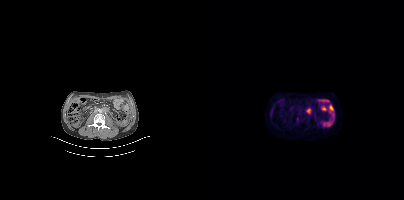
Findings: Coordinates are pixels of the whole 404×200 image, on the PET (right) panel. PSMA-avid tumor lesion bounding boxes (x0, y0)-(x1, y1): (306, 108)-(311, 114) | (296, 118)-(298, 122).
Technique: Left: CT. Right: PSMA PET, same axial level, [18F]PSMA-1007 tracer. acquired on Siemens Biograph mCT Flow 20. slice position z = -1356 mm.